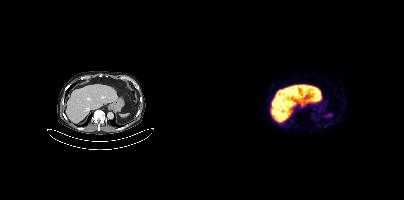
{"modality":"PSMA PET/CT","view":"axial","tracer":"18F","image_size":[404,200],"boxes_on":"pet_panel","coord_format":"x0,y0,x1,y1","psma_avid_lesions":false}